redaction: privacy mask over head | modality: PSMA PET/CT | tracer: [18F]PSMA-1007 | view: axial | PET matrix: 200×200
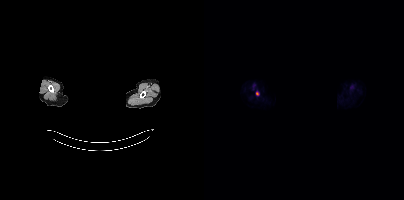
Coordinates are pixels of the whole 404×200 image, on the PET (right) panel. Small PSMA-avid focus (2 to 4 PET voxels across) near (center x, center y): (257, 93).